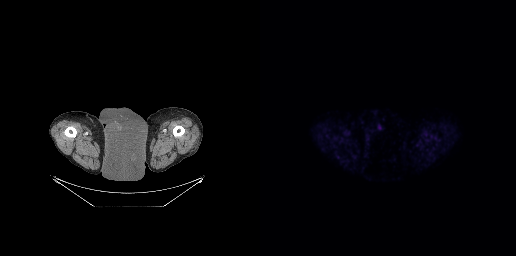
Left: CT. Right: PSMA PET, same axial level, [18F]PSMA-1007 tracer. Acquired on GE Discovery 690. No PSMA-avid tumor lesions on this slice.